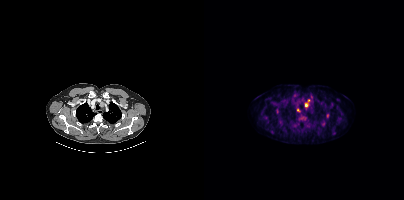
Coordinates are pixels of the whole 404×200 image, on the PET (right) panel. PSMA-avid tumor lesion bounding box (x0, y0)-(x1, y1): (305, 99)-(309, 107). Small PSMA-avid foci (2 to 4 PET voxels across) near (center x, center y): (298, 110) / (328, 114). Two-panel axial: CT | PSMA PET, 18F tracer. Slice 339 of 438. PET matrix 200×200, 4.1 mm in-plane voxel size.